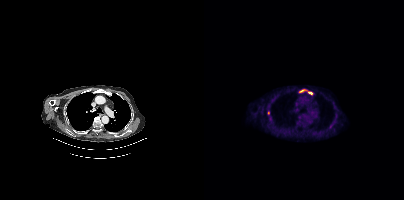
Left: CT. Right: PSMA PET, same axial level, 18F-PSMA tracer. Acquired on Siemens Biograph mCT Flow 20. PET matrix 200×200, 4.1 mm in-plane voxel size.
Coordinates are pixels of the whole 404×200 image, on the PET (right) panel. PSMA-avid tumor lesion bounding boxes:
| # | x0 | y0 | x1 | y1 |
|---|---|---|---|---|
| 1 | 299 | 89 | 312 | 94 |
Small PSMA-avid focus (2 to 4 PET voxels across) near (center x, center y): (268, 112).